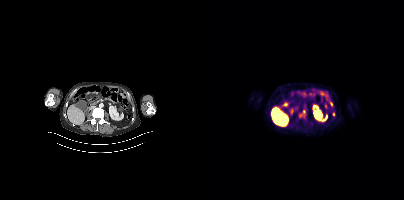
Two-panel axial: CT | PSMA PET, [18F]PSMA-1007 tracer. Slice 166 of 421. Coordinates are pixels of the whole 404×200 image, on the PET (right) panel. Small PSMA-avid foci (2 to 4 PET voxels across) near (center x, center y): (333, 114) | (331, 105) | (303, 111).